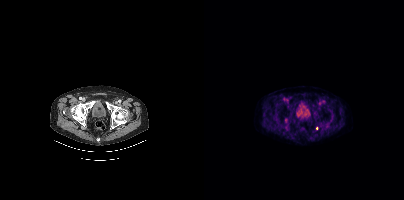
Technique: Two-panel axial: CT | PSMA PET, [18F]PSMA-1007 tracer. slice position z = -871 mm.
Findings: Coordinates are pixels of the whole 404×200 image, on the PET (right) panel. Small PSMA-avid focus (2 to 4 PET voxels across) near (center x, center y): (316, 128).